Technique: Paired axial CT (left) and PSMA PET (right), 18F tracer. acquired on Siemens Biograph mCT Flow 20. PET matrix 200×200, 4.1 mm in-plane voxel size.
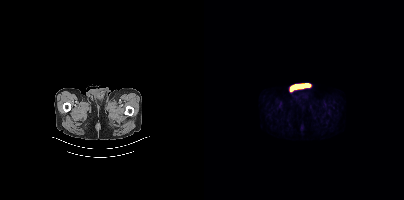
Findings: No tumor lesions annotated on this slice.